Technique: Two-panel axial: CT | PSMA PET, 18F-PSMA tracer. acquired on Siemens Biograph mCT Flow 20.
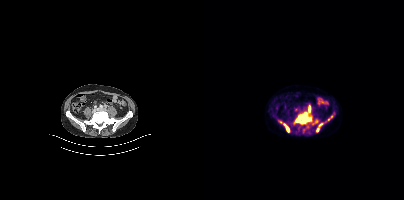
Findings: Coordinates are pixels of the whole 404×200 image, on the PET (right) panel. (showing 5 of 6 foci) PSMA-avid tumor lesion bounding boxes (x0,y0,x1,y1): [295,112,311,123], [283,123,289,132], [309,106,310,111]. Small PSMA-avid foci (2 to 4 PET voxels across) near (center x, center y): (317, 129), (320, 124).